Technique: Two-panel axial: CT | PSMA PET, 18F-PSMA tracer.
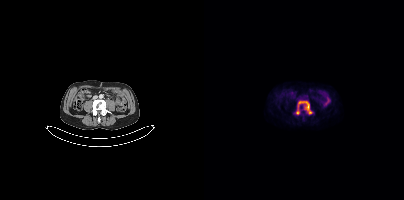
Findings: Coordinates are pixels of the whole 404×200 image, on the PET (right) panel. PSMA-avid tumor lesion bounding box (x1, y1, x2, y2): x1=296 y1=101 x2=312 y2=114.